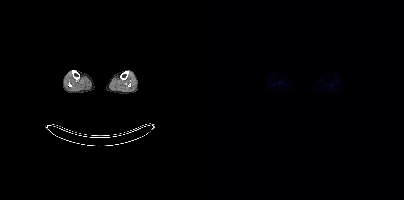
{"image_size":[404,200],"boxes_on":"pet_panel","coord_format":"x0,y0,x1,y1","psma_avid_lesions":false,"modality":"PSMA PET/CT","view":"axial","tracer":"18F"}